Left: CT. Right: PSMA PET, same axial level, [18F]PSMA-1007 tracer. Slice 116 of 462.
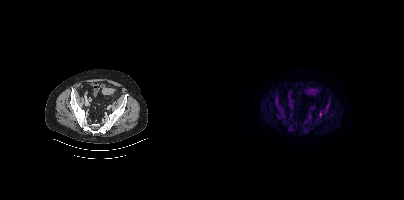
Coordinates are pixels of the whole 404×200 image, on the PET (right) panel. Small PSMA-avid focus (2 to 4 PET voxels across) near (center x, center y): (320, 114).